modality: PSMA PET/CT | tracer: 18F | view: axial
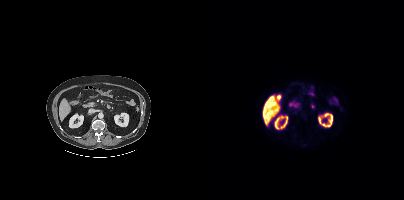
Negative for PSMA-avid disease on this slice.